Technique: Left: CT. Right: PSMA PET, same axial level, 68Ga-PSMA tracer. acquired on Siemens Biograph 64-4R TruePoint. slice 34 of 195.
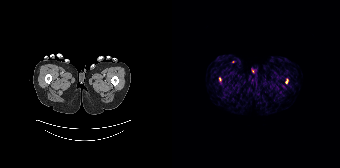
Findings: Coordinates are pixels of the whole 340×168 image, on the PET (right) panel. (showing 2 of 3 foci) Small PSMA-avid foci (2 to 4 PET voxels across) near (center x, center y): (219, 79) | (286, 82).